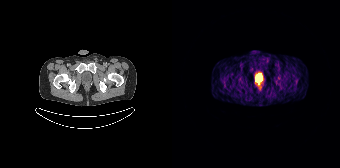
Coordinates are pixels of the whole 340×168 image, on the PET (right) panel. Small PSMA-avid foci (2 to 4 PET voxels across) near (center x, center y): (258, 80), (258, 83).